Two-panel axial: CT | PSMA PET, 18F tracer. Acquired on Siemens Biograph mCT Flow 20.
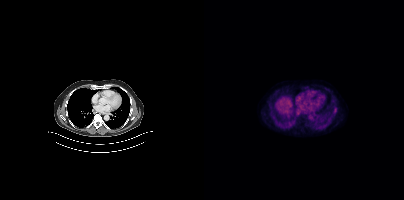
Coordinates are pixels of the whole 404×200 image, on the PET (right) panel. PSMA-avid tumor lesion bounding box (x0, y0)-(x1, y1): (334, 108)-(336, 112).